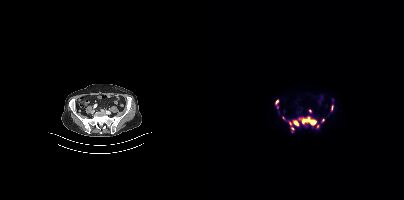
Coordinates are pixels of the whole 404×200 image, on the PET (right) panel. PSMA-avid tumor lesion bounding boxes (partial; 1 more focus not listed):
| # | x0 | y0 | x1 | y1 |
|---|---|---|---|---|
| 1 | 292 | 117 | 316 | 125 |
| 2 | 331 | 105 | 333 | 110 |
| 3 | 291 | 127 | 294 | 132 |
| 4 | 289 | 121 | 291 | 125 |
Small PSMA-avid foci (2 to 4 PET voxels across) near (center x, center y): (276, 101); (323, 120); (283, 118); (309, 110); (317, 125).
Left: CT. Right: PSMA PET, same axial level, 18F-PSMA tracer. PET matrix 200×200, 4.1 mm in-plane voxel size.